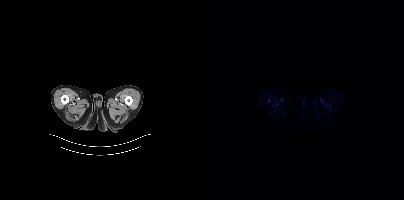
- Left: CT. Right: PSMA PET, same axial level, 18F-PSMA tracer
Findings: Only PSMA-avid lesion pieces thinner than 2 PET voxels on this slice (not listed).